- Paired axial CT (left) and PSMA PET (right), [18F]PSMA-1007 tracer
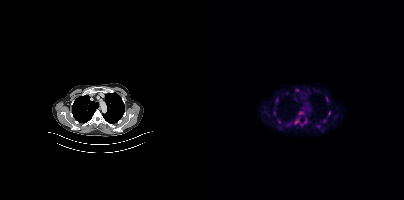
Findings: Coordinates are pixels of the whole 404×200 image, on the PET (right) panel. PSMA-avid tumor lesion bounding boxes (x0,y0,x1,y1): [322,119,326,122] [316,125,320,127] [328,111,330,115]. Small PSMA-avid foci (2 to 4 PET voxels across) near (center x, center y): (327, 99) (279, 121) (274, 112).